Technique: Two-panel axial: CT | PSMA PET, [18F]PSMA-1007 tracer.
Note: Head region blanked for anonymization (face removed).
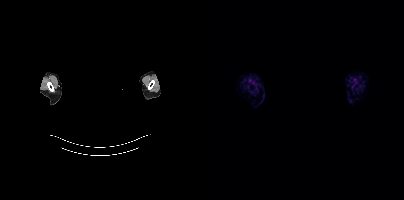
Findings: No PSMA-avid tumor lesions on this slice.